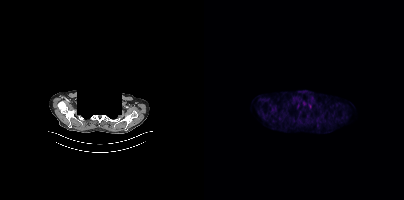
Coordinates are pixels of the whole 404×200 image, on the PET (right) panel. (showing 1 of 2 foci) Small PSMA-avid focus (2 to 4 PET voxels across) near (center x, center y): (309, 106).
The head region is masked for de-identification.